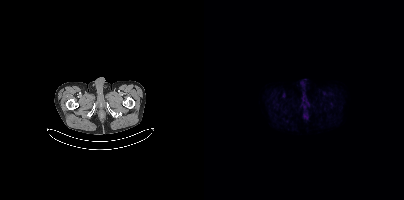
Coordinates are pixels of the whole 404×200 image, on the PET (right) panel. PSMA-avid tumor lesion bounding box (x1, y1, x2, y2): x1=303 y1=112 x2=308 y2=116.